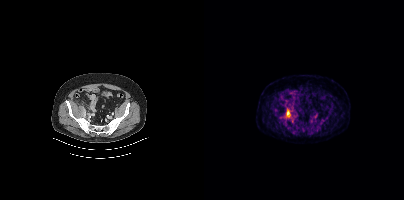
Two-panel axial: CT | PSMA PET, [18F]PSMA-1007 tracer. PET matrix 200×200, 4.1 mm in-plane voxel size. Coordinates are pixels of the whole 404×200 image, on the PET (right) panel. PSMA-avid tumor lesion bounding box (x0,y0,x1,y1): [285,108,290,118].